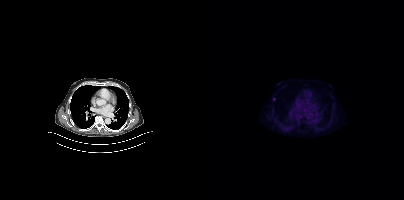
{"image_size":[404,200],"boxes_on":"pet_panel","coord_format":"x0,y0,x1,y1","lesion_bboxes":[],"small_foci_centers":[[274,99]],"modality":"PSMA PET/CT","view":"axial","tracer":"18F"}